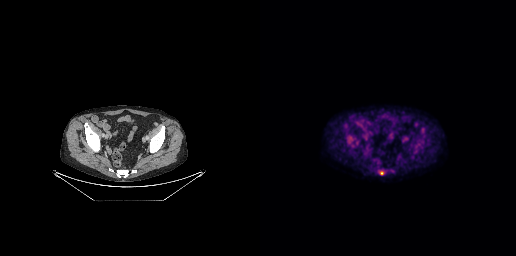
{"modality":"PSMA PET/CT","view":"axial","tracer":"[18F]PSMA-1007","image_size":[516,256],"boxes_on":"pet_panel","coord_format":"x0,y0,x1,y1","partial":true,"lesion_bboxes":[],"small_foci_centers":[[381,172]]}